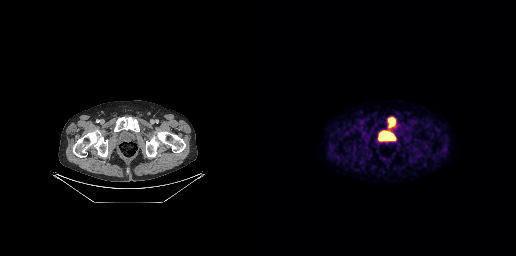
Paired axial CT (left) and PSMA PET (right), [18F]PSMA-1007 tracer. Slice position z = -751 mm. Coordinates are pixels of the whole 516×256 image, on the PET (right) panel. PSMA-avid tumor lesion bounding box (x0, y0)-(x1, y1): (388, 117)-(395, 127).